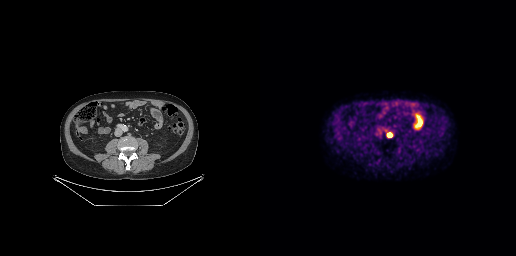
modality: PSMA PET/CT | tracer: 18F | view: axial
Coordinates are pixels of the whole 516×256 image, on the PET (right) panel. PSMA-avid tumor lesion bounding box (x0, y0)-(x1, y1): (387, 133)-(392, 137).